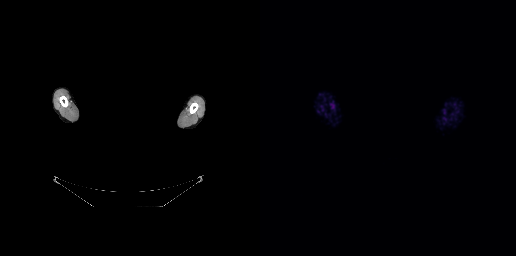
Findings: Negative for PSMA-avid disease on this slice.
Technique: Paired axial CT (left) and PSMA PET (right), [18F]PSMA-1007 tracer. PET matrix 256×256, 2.7 mm in-plane voxel size.
Note: Privacy masking over the head, with the pixels inside a rectangle set to black.